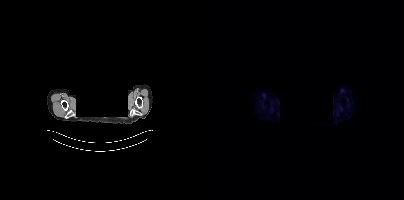
Privacy masking over the head, with the pixels inside a rectangle set to black. Left: CT. Right: PSMA PET, same axial level, 18F tracer. PET matrix 200×200, 4.1 mm in-plane voxel size. This slice has no annotated PSMA-avid lesion.